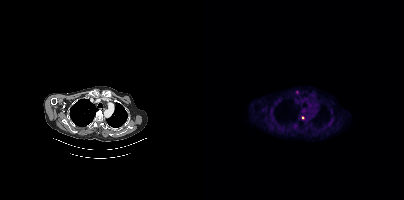
{"image_size":[404,200],"boxes_on":"pet_panel","coord_format":"x0,y0,x1,y1","lesion_bboxes":[],"small_foci_centers":[[303,117]],"modality":"PSMA PET/CT","view":"axial","tracer":"18F"}